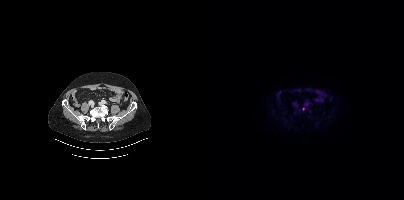
modality: PSMA PET/CT | tracer: [18F]PSMA-1007 | view: axial | PET matrix: 200×200
Coordinates are pixels of the whole 404×200 image, on the PET (right) panel. Small PSMA-avid focus (2 to 4 PET voxels across) near (center x, center y): (303, 109).